Technique: Left: CT. Right: PSMA PET, same axial level, 68Ga-PSMA tracer. PET matrix 168×168, 4.1 mm in-plane voxel size.
Note: The face region was removed for patient privacy by blanking a rectangle over the head.
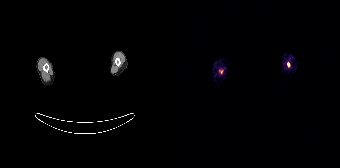
Findings: Coordinates are pixels of the whole 340×168 image, on the PET (right) panel. (showing 1 of 2 foci) Small PSMA-avid focus (2 to 4 PET voxels across) near (center x, center y): (288, 64).